modality: PSMA PET/CT | tracer: 68Ga | view: axial
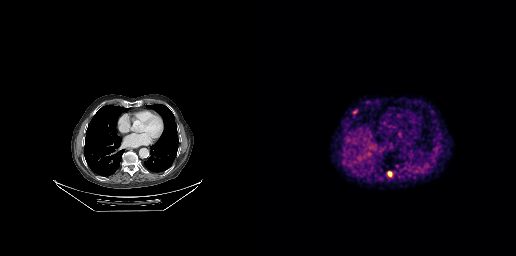
Coordinates are pixels of the whole 516×256 image, on the PET (right) panel. PSMA-avid tumor lesion bounding boxes (x1, y1, x2, y2): x1=387 y1=171 x2=392 y2=176 | x1=353 y1=109 x2=357 y2=113. Small PSMA-avid focus (2 to 4 PET voxels across) near (center x, center y): (367, 102).